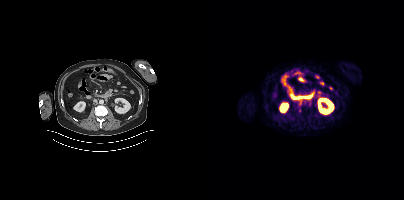
Two-panel axial: CT | PSMA PET, [68Ga]Ga-PSMA-11 tracer. Slice 196 of 429. Only PSMA-avid lesion pieces thinner than 2 PET voxels on this slice (not listed).